Left: CT. Right: PSMA PET, same axial level, 18F-PSMA tracer. Slice position z = -1419 mm. PET matrix 200×200, 4.1 mm in-plane voxel size.
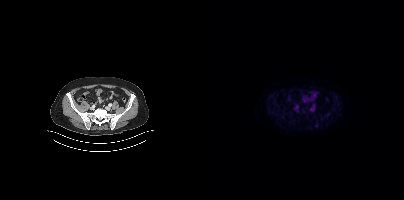
Coordinates are pixels of the whole 404×200 image, on the PET (right) panel. Small PSMA-avid focus (2 to 4 PET voxels across) near (center x, center y): (316, 125).